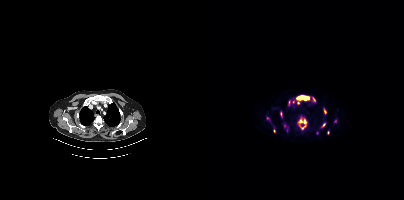
modality: PSMA PET/CT | tracer: 18F | view: axial
Coordinates are pixels of the whole 404×200 image, on the PET (right) panel. (showing 7 of 12 foci) PSMA-avid tumor lesion bounding boxes (x0,y0,x1,y1): [298,118,306,129]; [297,95,309,100]; [280,112,282,116]. Small PSMA-avid foci (2 to 4 PET voxels across) near (center x, center y): (314, 99); (324, 124); (325, 111); (328, 132).